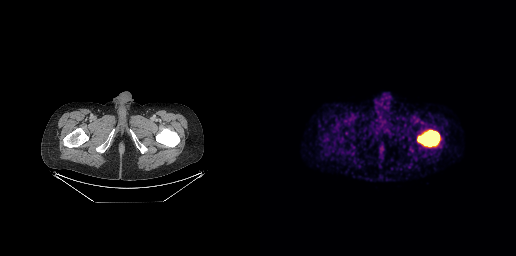
{"modality":"PSMA PET/CT","view":"axial","tracer":"68Ga-PSMA","image_size":[516,256],"boxes_on":"pet_panel","coord_format":"x0,y0,x1,y1","lesion_bboxes":[[417,130,439,146]]}